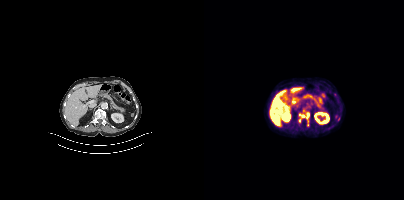
Coordinates are pixels of the whole 404×200 image, on the PET (right) panel. PSMA-avid tumor lesion bounding boxes (x0, y0)-(x1, y1): (306, 113)-(309, 118) | (299, 114)-(304, 117). Small PSMA-avid focus (2 to 4 PET voxels across) near (center x, center y): (299, 120). Two-panel axial: CT | PSMA PET, 18F tracer. Acquired on Siemens Biograph mCT Flow 20. Slice position z = -587 mm.